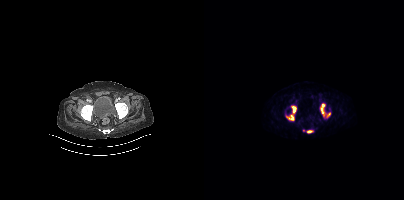
{"modality":"PSMA PET/CT","view":"axial","tracer":"68Ga-PSMA","image_size":[404,200],"boxes_on":"pet_panel","coord_format":"x0,y0,x1,y1","psma_avid_lesions":false}